Two-panel axial: CT | PSMA PET, 18F tracer. Acquired on Siemens Biograph mCT Flow 20. Slice 28 of 403.
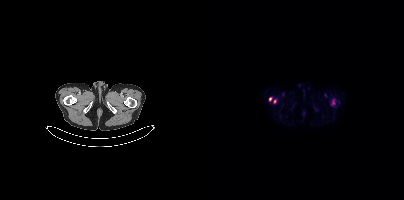
Coordinates are pixels of the whole 404×200 image, on the PET (right) panel. PSMA-avid tumor lesion bounding boxes (x0, y0)-(x1, y1): (269, 97)-(272, 101) / (273, 99)-(276, 103) / (333, 100)-(334, 104).